Paired axial CT (left) and PSMA PET (right), 18F-PSMA tracer. Slice position z = -1254 mm.
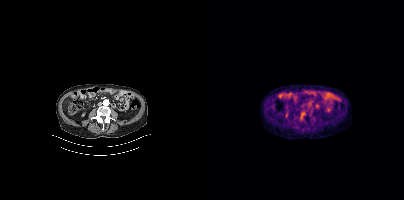
This slice has no annotated PSMA-avid lesion.